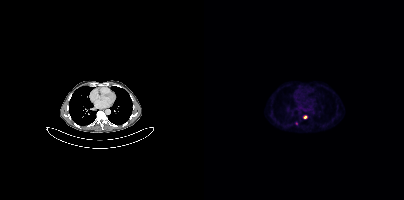
Coordinates are pixels of the whole 404×200 image, on the PET (right) panel. Small PSMA-avid foci (2 to 4 PET voxels across) near (center x, center y): (304, 117) / (296, 123).